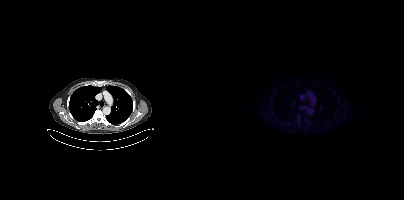
Findings: No tumor lesions annotated on this slice.
Technique: Two-panel axial: CT | PSMA PET, 18F tracer. slice 323 of 431. PET matrix 200×200, 4.1 mm in-plane voxel size.